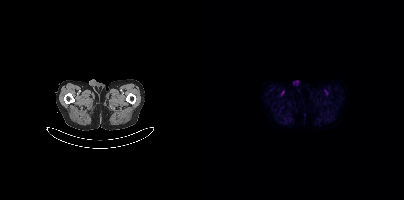
{"modality":"PSMA PET/CT","view":"axial","tracer":"18F","image_size":[404,200],"boxes_on":"pet_panel","coord_format":"x0,y0,x1,y1","psma_avid_lesions":false}